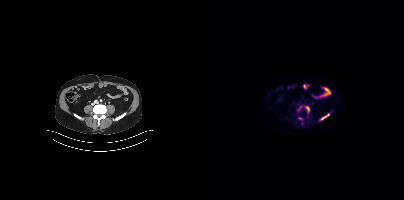
Coordinates are pixels of the whole 404×200 image, on the PET (right) panel. PSMA-avid tumor lesion bounding boxes (x0, y0)-(x1, y1): (319, 113)-(329, 120); (305, 106)-(309, 112); (298, 106)-(301, 110). Small PSMA-avid focus (2 to 4 PET voxels across) near (center x, center y): (300, 118).